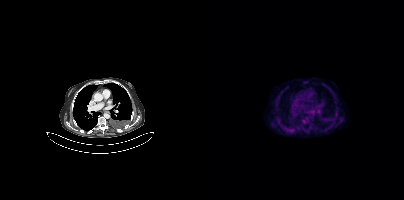
No PSMA-avid tumor lesions on this slice. Paired axial CT (left) and PSMA PET (right), 18F tracer. Slice 287 of 425.